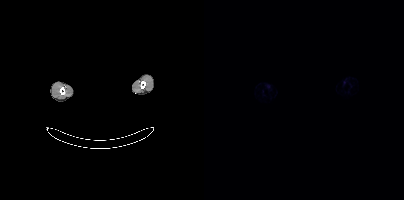
- Paired axial CT (left) and PSMA PET (right), 68Ga tracer
- acquired on Siemens Biograph mCT Flow 20
- slice position z = -992 mm
- PET matrix 200×200, 4.1 mm in-plane voxel size
- head region blanked for anonymization (face removed)
Findings: Negative for PSMA-avid disease on this slice.